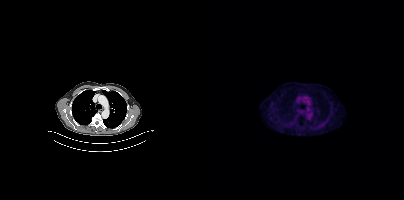
modality: PSMA PET/CT | tracer: [18F]PSMA-1007 | view: axial | PET matrix: 200×200
Negative for PSMA-avid disease on this slice.